Technique: Left: CT. Right: PSMA PET, same axial level, 18F-PSMA tracer. slice 247 of 466. PET matrix 200×200, 4.1 mm in-plane voxel size.
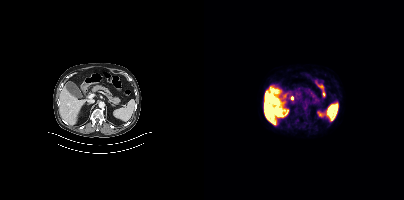
Findings: Negative for PSMA-avid disease on this slice.